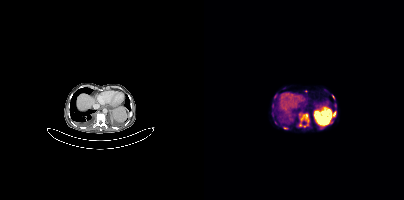
Coordinates are pixels of the whole 404×200 image, on the PET (right) panel. (showing 6 of 10 foci) PSMA-avid tumor lesion bounding boxes (x1, y1, x2, y2): x1=301 y1=114 x2=308 y2=122; x1=283 y1=127 x2=287 y2=129. Small PSMA-avid foci (2 to 4 PET voxels across) near (center x, center y): (333, 114); (275, 96); (300, 125); (333, 97).